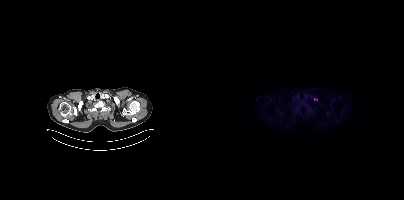
Coordinates are pixels of the whole 404×200 image, on the PET (right) panel. Small PSMA-avid focus (2 to 4 PET voxels across) near (center x, center y): (315, 99).